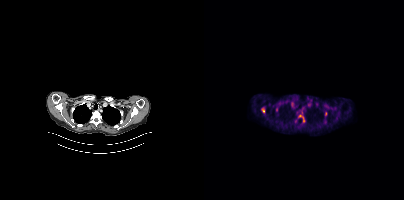
Coordinates are pixels of the whole 404×200 image, on the PET (right) panel. (showing 2 of 6 foci) PSMA-avid tumor lesion bounding box (x0,y0,x1,y1): [261,108,264,112]. Small PSMA-avid focus (2 to 4 PET voxels across) near (center x, center y): (325, 113).